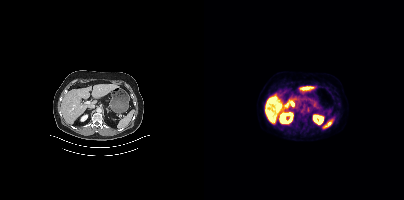
Findings: No tumor lesions annotated on this slice.
Technique: Paired axial CT (left) and PSMA PET (right), [18F]PSMA-1007 tracer. slice 191 of 397.